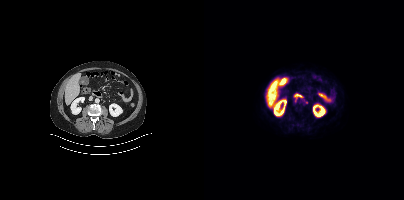
modality: PSMA PET/CT | tracer: [18F]PSMA-1007 | view: axial
No PSMA-avid tumor lesions on this slice.